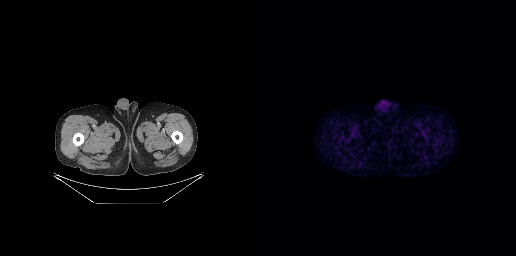
No tumor lesions annotated on this slice.